Technique: Left: CT. Right: PSMA PET, same axial level, [18F]PSMA-1007 tracer. slice 30 of 411.
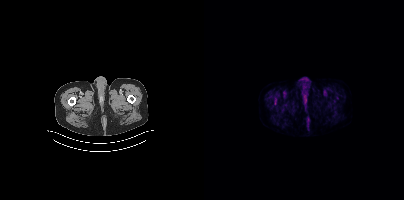
Findings: Only PSMA-avid lesion pieces thinner than 2 PET voxels on this slice (not listed).